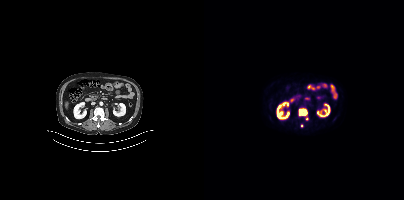
Technique: Paired axial CT (left) and PSMA PET (right), 18F tracer.
Findings: Coordinates are pixels of the whole 404×200 image, on the PET (right) panel. PSMA-avid tumor lesion bounding box (x0, y0)-(x1, y1): (298, 108)-(307, 115). Small PSMA-avid foci (2 to 4 PET voxels across) near (center x, center y): (307, 118); (301, 125).